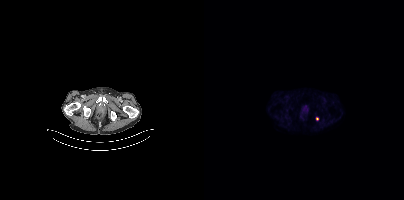
Left: CT. Right: PSMA PET, same axial level, 18F tracer. Acquired on Siemens Biograph mCT Flow 20. Slice position z = -30 mm. Coordinates are pixels of the whole 404×200 image, on the PET (right) panel. Small PSMA-avid focus (2 to 4 PET voxels across) near (center x, center y): (317, 118).